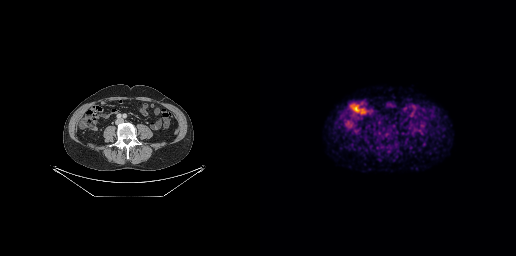
No tumor lesions annotated on this slice.